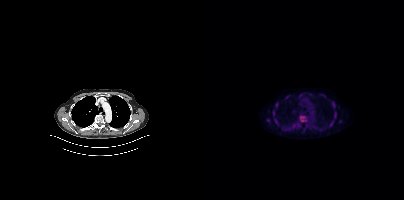
- Paired axial CT (left) and PSMA PET (right), 18F tracer
- PET matrix 200×200, 4.1 mm in-plane voxel size
Findings: Coordinates are pixels of the whole 404×200 image, on the PET (right) panel. PSMA-avid tumor lesion bounding boxes (x0,y0,x1,y1): [332,102,334,107]; [273,111,274,115]; [335,112,336,117]; [275,119,277,123]. Small PSMA-avid foci (2 to 4 PET voxels across) near (center x, center y): (276, 104); (268, 120).